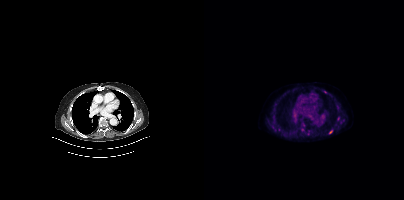
modality: PSMA PET/CT | tracer: [18F]PSMA-1007 | view: axial
Coordinates are pixels of the whole 404×200 image, on the PET (right) panel. Small PSMA-avid foci (2 to 4 PET voxels across) near (center x, center y): (302, 129) / (330, 131) / (325, 92) / (308, 133) / (337, 118) / (272, 126).